Left: CT. Right: PSMA PET, same axial level, 68Ga tracer. Acquired on Siemens Biograph mCT Flow 20. PET matrix 200×200, 4.1 mm in-plane voxel size.
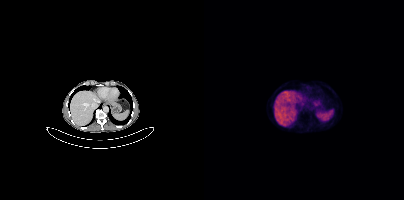
Negative for PSMA-avid disease on this slice.